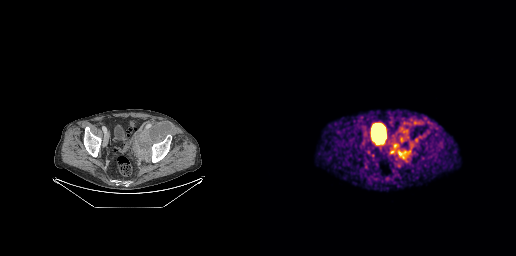
Two-panel axial: CT | PSMA PET, 68Ga-PSMA tracer. Acquired on GE Discovery 690. Slice position z = -798 mm. PET matrix 256×256, 2.7 mm in-plane voxel size.
Coordinates are pixels of the whole 516×256 image, on the PET (right) panel. PSMA-avid tumor lesion bounding boxes (partial; 1 more focus not listed):
| # | x0 | y0 | x1 | y1 |
|---|---|---|---|---|
| 1 | 395 | 145 | 410 | 160 |